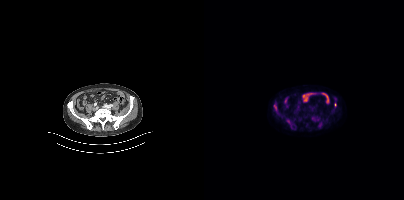
Findings: Coordinates are pixels of the whole 404×200 image, on the PET (right) panel. PSMA-avid tumor lesion bounding boxes (x0,y0,x1,y1): [274,105,276,110] [319,122,321,126]. Small PSMA-avid focus (2 to 4 PET voxels across) near (center x, center y): (335, 104).
- Left: CT. Right: PSMA PET, same axial level, 18F tracer
- slice position z = -1384 mm
- PET matrix 200×200, 4.1 mm in-plane voxel size